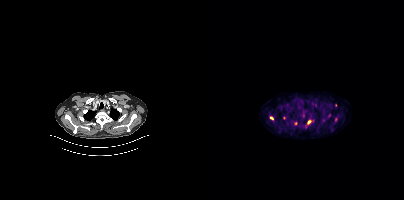
Coordinates are pixels of the whole 404×200 image, on the PET (right) panel. (showing 3 of 5 foci) PSMA-avid tumor lesion bounding box (x1, y1, x2, y2): x1=307 y1=120 x2=311 y2=124. Small PSMA-avid foci (2 to 4 PET voxels across) near (center x, center y): (271, 117) | (295, 123).
modality: PSMA PET/CT | tracer: 18F | view: axial | PET matrix: 200×200